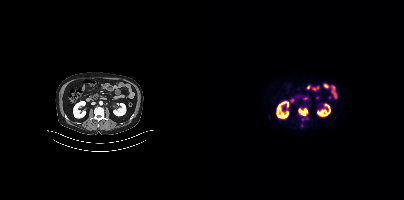
{"modality":"PSMA PET/CT","view":"axial","tracer":"18F","image_size":[404,200],"boxes_on":"pet_panel","coord_format":"x0,y0,x1,y1","lesion_bboxes":[[298,108,308,115]]}